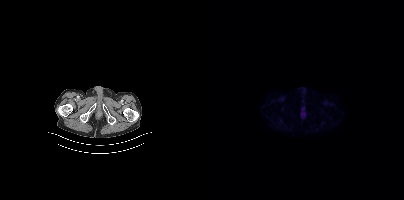
Findings: Negative for PSMA-avid disease on this slice.
Technique: Left: CT. Right: PSMA PET, same axial level, 18F tracer. acquired on Siemens Biograph mCT Flow 20.